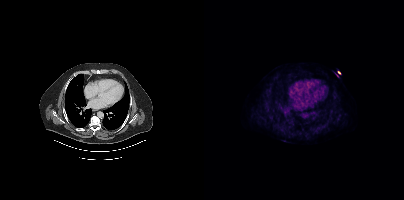
This slice has no annotated PSMA-avid lesion. Two-panel axial: CT | PSMA PET, 18F-PSMA tracer.